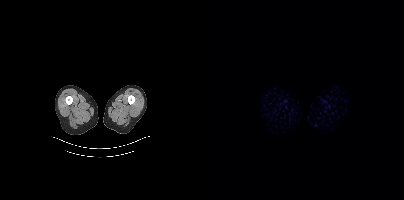
This slice has no annotated PSMA-avid lesion. Two-panel axial: CT | PSMA PET, [18F]PSMA-1007 tracer. Acquired on Siemens Biograph mCT Flow 20. Slice position z = -1708 mm.